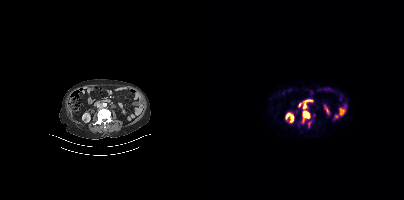
Coordinates are pixels of the whole 404×200 image, on the PET (right) panel. PSMA-avid tumor lesion bounding boxes (x0, y0)-(x1, y1): (302, 103)-(310, 118) / (302, 119)-(305, 123) / (308, 122)-(310, 126). Small PSMA-avid focus (2 to 4 PET voxels across) near (center x, center y): (295, 111).